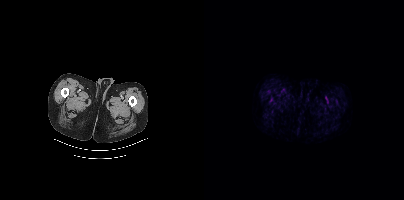
modality: PSMA PET/CT | tracer: 18F | view: axial
This slice has no annotated PSMA-avid lesion.